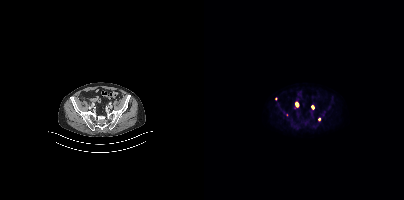
Coordinates are pixels of the whole 404×200 image, on the PET (right) panel. (showing 1 of 5 foci) Small PSMA-avid focus (2 to 4 PET voxels across) near (center x, center y): (312, 107).